Technique: Left: CT. Right: PSMA PET, same axial level, 18F tracer. acquired on GE Discovery 690. PET matrix 256×256, 2.7 mm in-plane voxel size.
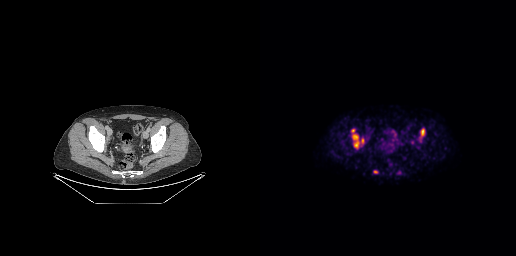
Findings: Coordinates are pixels of the whole 516×256 image, on the PET (right) panel. PSMA-avid tumor lesion bounding boxes (x1, y1, x2, y2): x1=351 y1=130 x2=364 y2=149 | x1=420 y1=128 x2=424 y2=137.